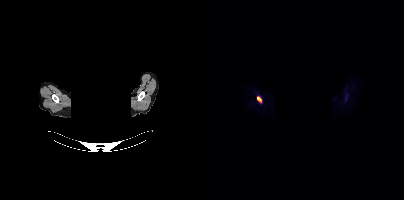
Two-panel axial: CT | PSMA PET, 18F tracer. Slice position z = -182 mm. PET matrix 200×200, 4.1 mm in-plane voxel size. The face region was removed for patient privacy by blanking a rectangle over the head.
Coordinates are pixels of the whole 404×200 image, on the PET (right) panel. PSMA-avid tumor lesion bounding boxes:
| # | x0 | y0 | x1 | y1 |
|---|---|---|---|---|
| 1 | 257 | 96 | 261 | 102 |